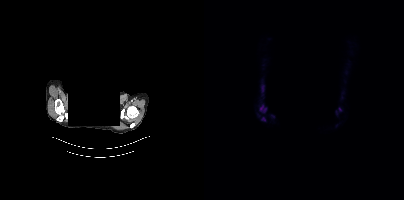
Findings: Coordinates are pixels of the whole 404×200 image, on the PET (right) panel. PSMA-avid tumor lesion bounding box (x0, y0)-(x1, y1): (260, 105)-(266, 112). Small PSMA-avid focus (2 to 4 PET voxels across) near (center x, center y): (263, 118).
Technique: Left: CT. Right: PSMA PET, same axial level, 18F-PSMA tracer. acquired on Siemens Biograph mCT Flow 20. slice position z = -266 mm.
Note: Facial anatomy redacted by setting a rectangular region of the head to black.